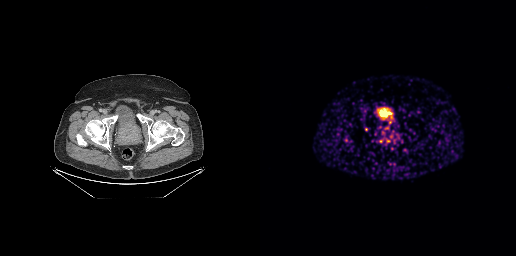
Coordinates are pixels of the whole 516×256 image, on the PET (right) panel. PSMA-avid tumor lesion bounding box (x0,y0,x1,y1): [379,133,387,142]. Small PSMA-avid focus (2 to 4 PET voxels across) near (center x, center y): (388, 141).